- Paired axial CT (left) and PSMA PET (right), [18F]PSMA-1007 tracer
- acquired on Siemens Biograph mCT Flow 20
- slice position z = -1098 mm
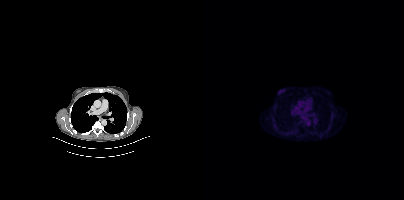
Findings: Negative for PSMA-avid disease on this slice.